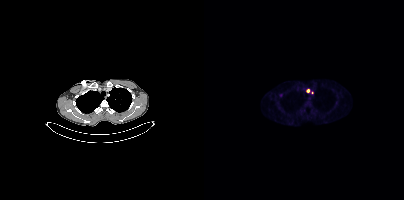
{"modality":"PSMA PET/CT","view":"axial","tracer":"18F","image_size":[404,200],"boxes_on":"pet_panel","coord_format":"x0,y0,x1,y1","partial":true,"lesion_bboxes":[],"small_foci_centers":[[308,90],[312,92]]}